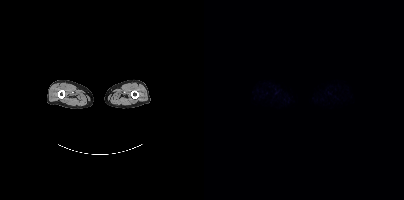
modality: PSMA PET/CT | tracer: [18F]PSMA-1007 | view: axial
Negative for PSMA-avid disease on this slice.